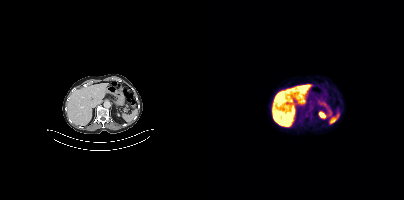
modality: PSMA PET/CT | tracer: [18F]PSMA-1007 | view: axial
No tumor lesions annotated on this slice.